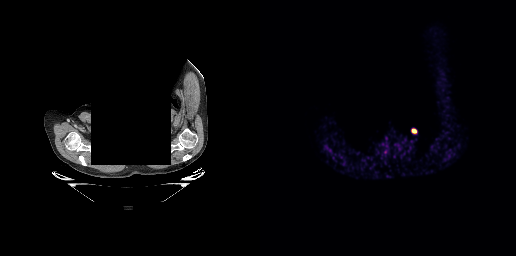
Technique: Two-panel axial: CT | PSMA PET, 18F-PSMA tracer. acquired on GE Discovery 690. PET matrix 256×256, 2.7 mm in-plane voxel size.
Note: Facial anatomy redacted by setting a rectangular region of the head to black.
Findings: Coordinates are pixels of the whole 516×256 image, on the PET (right) panel. PSMA-avid tumor lesion bounding box (x0, y0)-(x1, y1): (412, 129)-(416, 133).